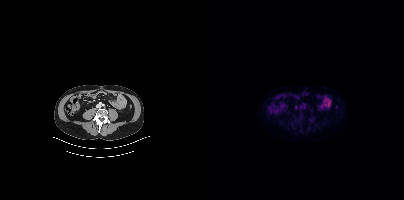
{"modality":"PSMA PET/CT","view":"axial","tracer":"[68Ga]Ga-PSMA-11","image_size":[404,200],"boxes_on":"pet_panel","coord_format":"x0,y0,x1,y1","psma_avid_lesions":false}